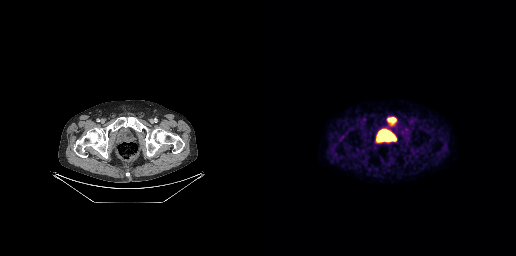
Technique: Two-panel axial: CT | PSMA PET, [18F]PSMA-1007 tracer. slice 49 of 263.
Findings: Coordinates are pixels of the whole 516×256 image, on the PET (right) panel. PSMA-avid tumor lesion bounding box (x0,y0,x1,y1): [388,117,396,123].